Face de-identified by blanking a block of the head.
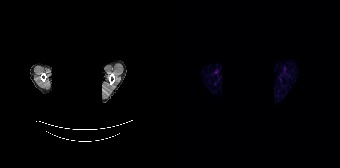
Negative for PSMA-avid disease on this slice.